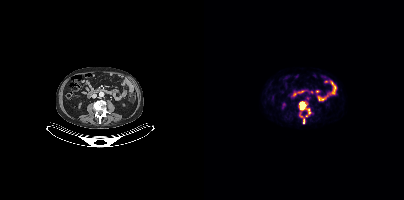
Findings: Coordinates are pixels of the whole 404×200 image, on the PET (right) panel. PSMA-avid tumor lesion bounding boxes (x0,y0,x1,y1): [300,102,305,110]; [299,112,304,123]; [306,108,310,113]. Small PSMA-avid focus (2 to 4 PET voxels across) near (center x, center y): (306, 115).
Technique: Paired axial CT (left) and PSMA PET (right), 18F tracer.